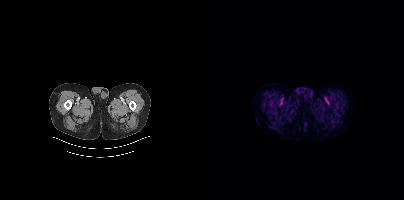
Technique: Left: CT. Right: PSMA PET, same axial level, 18F-PSMA tracer.
Findings: Negative for PSMA-avid disease on this slice.